Left: CT. Right: PSMA PET, same axial level, 18F tracer. Acquired on Siemens Biograph mCT Flow 20. PET matrix 200×200, 4.1 mm in-plane voxel size.
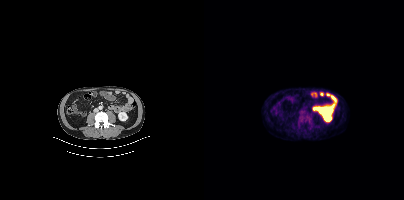
Coordinates are pixels of the whole 404×200 image, on the PET (right) panel. PSMA-avid tumor lesion bounding box (x0, y0)-(x1, y1): (299, 111)-(310, 123).